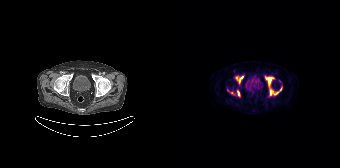
Coordinates are pixels of the whole 340×168 image, on the PET (right) panel. PSMA-avid tumor lesion bounding boxes (x1, y1, x2, y2): x1=265 y1=76 x2=282 y2=96 / x1=235 y1=76 x2=243 y2=83 / x1=227 y1=88 x2=233 y2=93 / x1=237 y1=90 x2=239 y2=96. Two-panel axial: CT | PSMA PET, 18F-PSMA tracer. Slice 31 of 165. PET matrix 168×168, 4.1 mm in-plane voxel size.